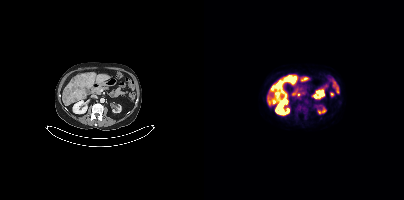
Coordinates are pixels of the whole 404×200 image, on the PET (right) panel. PSMA-avid tumor lesion bounding boxes (x0, y0)-(x1, y1): (276, 81)-(282, 88) | (290, 80)-(295, 84). Small PSMA-avid focus (2 to 4 PET voxels across) near (center x, center y): (285, 78).